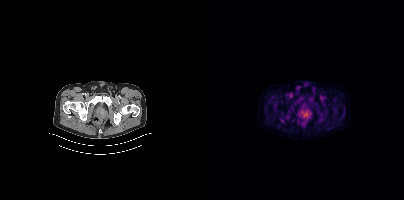
Paired axial CT (left) and PSMA PET (right), 18F tracer. Slice position z = -1592 mm. PET matrix 200×200, 4.1 mm in-plane voxel size. Coordinates are pixels of the whole 404×200 image, on the PET (right) panel. PSMA-avid tumor lesion bounding box (x0,y0,x1,y1): [301,111,308,116].